modality: PSMA PET/CT | tracer: 18F | view: axial | PET matrix: 200×200
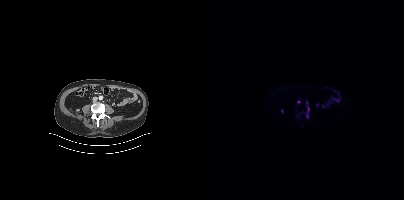
Coordinates are pixels of the whole 404×200 image, on the PET (right) panel. PSMA-avid tumor lesion bounding box (x0,y0,x1,y1): [306,103,309,114]. Small PSMA-avid focus (2 to 4 PET voxels across) near (center x, center y): (298, 101).